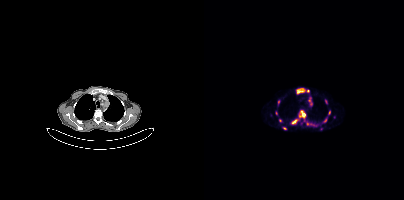
{"modality":"PSMA PET/CT","view":"axial","tracer":"68Ga","image_size":[404,200],"boxes_on":"pet_panel","coord_format":"x0,y0,x1,y1","lesion_bboxes":[[297,88,304,93],[300,111,305,117],[308,97,312,104],[292,120,296,123]],"small_foci_centers":[[308,91],[278,101],[276,113],[325,120],[280,120],[325,100],[329,112],[284,128]]}